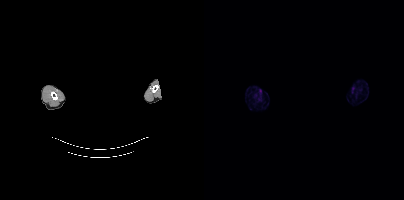
{"modality":"PSMA PET/CT","view":"axial","tracer":"18F-PSMA","image_size":[404,200],"boxes_on":"pet_panel","coord_format":"x0,y0,x1,y1","redaction":"head region blacked out before release","psma_avid_lesions":false}